Technique: Paired axial CT (left) and PSMA PET (right), 18F tracer. PET matrix 200×200, 4.1 mm in-plane voxel size.
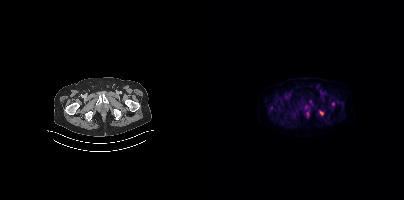
Findings: Coordinates are pixels of the whole 404×200 image, on the PET (right) panel. PSMA-avid tumor lesion bounding box (x0, y0)-(x1, y1): (331, 102)-(334, 106). Small PSMA-avid foci (2 to 4 PET voxels across) near (center x, center y): (321, 112) | (310, 101).